An anonymization step blacked out a rectangle in this scan. Paired axial CT (left) and PSMA PET (right), 18F tracer. PET matrix 256×256, 2.7 mm in-plane voxel size.
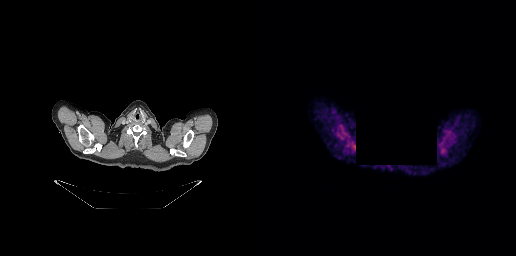
No tumor lesions annotated on this slice.